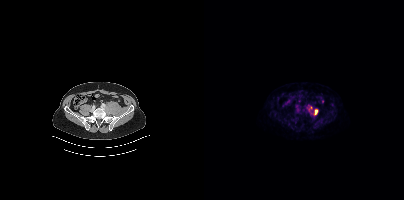
{"modality":"PSMA PET/CT","view":"axial","tracer":"[18F]PSMA-1007","image_size":[404,200],"boxes_on":"pet_panel","coord_format":"x0,y0,x1,y1","partial":true,"lesion_bboxes":[[314,109,318,115]],"small_foci_centers":[[310,107]]}